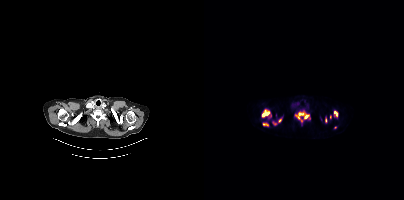
Left: CT. Right: PSMA PET, same axial level, [18F]PSMA-1007 tracer. PET matrix 200×200, 4.1 mm in-plane voxel size. Coordinates are pixels of the whole 404×200 image, on the PET (right) panel. PSMA-avid tumor lesion bounding boxes (x0,y0,x1,y1): [295,112,309,121] [262,110,269,117] [334,111,337,116] [263,123,268,125]. Small PSMA-avid foci (2 to 4 PET voxels across) near (center x, center y): (279, 120) (274, 123) (330, 117) (325, 120) (335, 127).